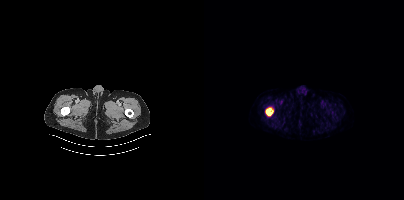
Coordinates are pixels of the whole 404×200 image, on the PET (right) panel. PSMA-avid tumor lesion bounding box (x0,y0,x1,y1): [266,108,273,115].